modality: PSMA PET/CT | tracer: 18F | view: axial
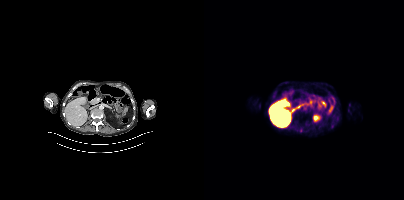
No PSMA-avid tumor lesions on this slice.